modality: PSMA PET/CT | tracer: 18F | view: axial
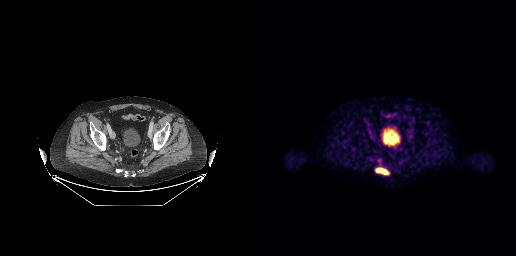
Coordinates are pixels of the whole 516×256 image, on the PET (right) panel. PSMA-avid tumor lesion bounding box (x1, y1, x2, y2): x1=375 y1=167 x2=389 y2=174.